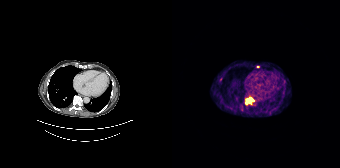
Paired axial CT (left) and PSMA PET (right), 68Ga tracer. PET matrix 168×168, 4.1 mm in-plane voxel size.
Coordinates are pixels of the whole 340×168 image, on the PET (right) panel. PSMA-avid tumor lesion bounding boxes (partial; 1 more focus not listed):
| # | x0 | y0 | x1 | y1 |
|---|---|---|---|---|
| 1 | 247 | 98 | 253 | 102 |
Small PSMA-avid focus (2 to 4 PET voxels across) near (center x, center y): (257, 66).